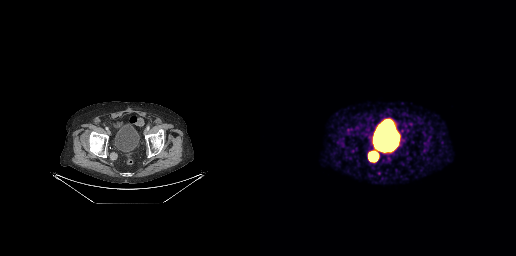
Findings: Coordinates are pixels of the whole 516×256 image, on the PET (right) panel. PSMA-avid tumor lesion bounding box (x0,y0,x1,y1): [369,153,377,160].
Technique: Paired axial CT (left) and PSMA PET (right), [68Ga]Ga-PSMA-11 tracer. slice 75 of 263.